modality: PSMA PET/CT | tracer: [18F]PSMA-1007 | view: axial | PET matrix: 200×200
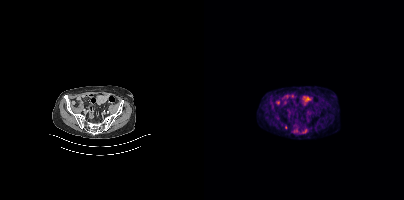
Coordinates are pixels of the whole 404×200 image, on the PET (right) panel. Small PSMA-avid focus (2 to 4 PET voxels across) near (center x, center y): (285, 127).